modality: PSMA PET/CT | tracer: [18F]PSMA-1007 | view: axial
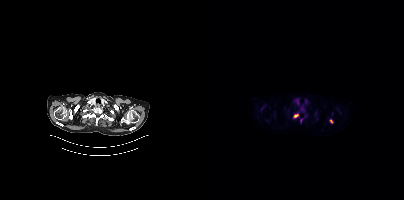
Coordinates are pixels of the whole 404×200 image, on the PET (right) panel. (showing 2 of 3 foci) PSMA-avid tumor lesion bounding box (x0, y0)-(x1, y1): (294, 114)-(298, 117). Small PSMA-avid focus (2 to 4 PET voxels across) near (center x, center y): (331, 121).